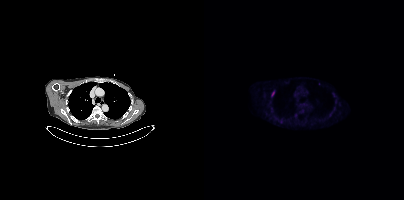
- Paired axial CT (left) and PSMA PET (right), 18F tracer
- acquired on Siemens Biograph mCT Flow 20
- PET matrix 200×200, 4.1 mm in-plane voxel size
Findings: Coordinates are pixels of the whole 404×200 image, on the PET (right) panel. (showing 2 of 4 foci) PSMA-avid tumor lesion bounding box (x0,y0,x1,y1): [271,91,274,96]. Small PSMA-avid focus (2 to 4 PET voxels across) near (center x, center y): (301, 110).